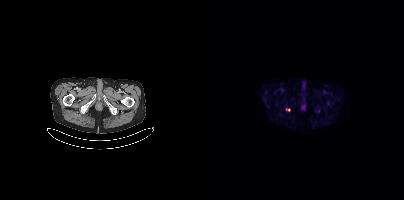
- Left: CT. Right: PSMA PET, same axial level, 18F tracer
Findings: Coordinates are pixels of the whole 404×200 image, on the PET (right) panel. (showing 1 of 2 foci) Small PSMA-avid focus (2 to 4 PET voxels across) near (center x, center y): (288, 110).